Two-panel axial: CT | PSMA PET, [68Ga]Ga-PSMA-11 tracer. Slice 136 of 409. PET matrix 200×200, 4.1 mm in-plane voxel size.
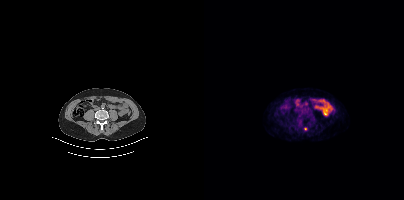
Coordinates are pixels of the whole 404×200 image, on the PET (right) panel. Small PSMA-avid focus (2 to 4 PET voxels across) near (center x, center y): (305, 128).